Technique: Left: CT. Right: PSMA PET, same axial level, [18F]PSMA-1007 tracer.
Note: De-identified by setting a box covering the face to black before release.
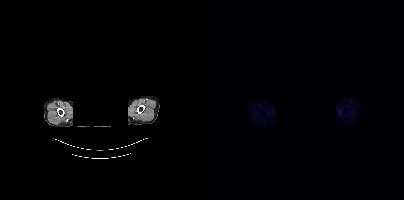
Findings: No PSMA-avid tumor lesions on this slice.